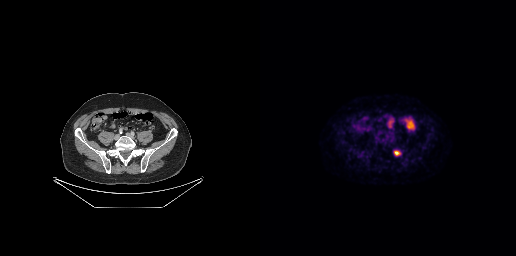
Coordinates are pixels of the whole 516×256 image, on the PET (right) panel. PSMA-avid tumor lesion bounding box (x0, y0)-(x1, y1): (394, 150)-(400, 156).